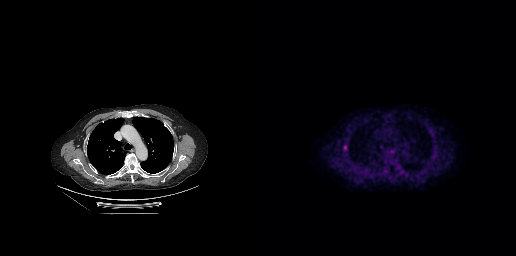
Coordinates are pixels of the whole 516×256 image, on the PET (right) panel. PSMA-avid tumor lesion bounding box (x0,y0,x1,y1): [343,143,347,152]. Paired axial CT (left) and PSMA PET (right), 18F tracer. Acquired on GE Discovery 690. Slice 202 of 263.